Two-panel axial: CT | PSMA PET, [18F]PSMA-1007 tracer.
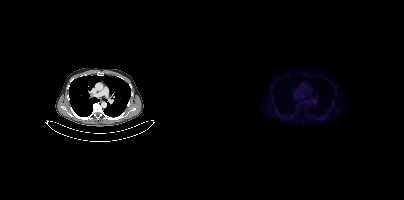
No tumor lesions annotated on this slice.